modality: PSMA PET/CT | tracer: 68Ga | view: axial
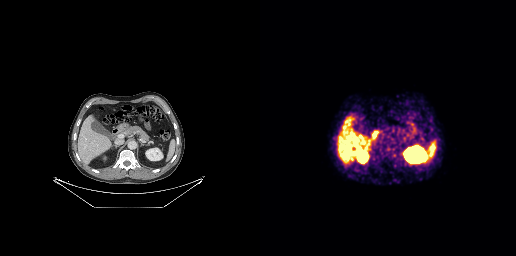
No tumor lesions annotated on this slice.